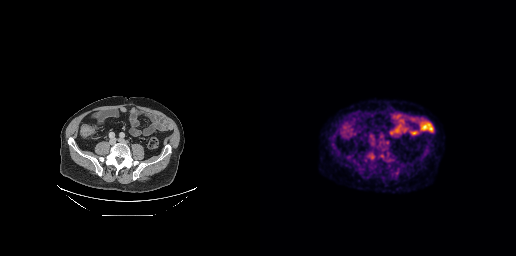
Coordinates are pixels of the whole 516×256 image, on the PET (right) panel. PSMA-avid tumor lesion bounding boxes:
| # | x0 | y0 | x1 | y1 |
|---|---|---|---|---|
| 1 | 387 | 159 | 392 | 161 |
Small PSMA-avid focus (2 to 4 PET voxels across) near (center x, center y): (370, 157).
Paired axial CT (left) and PSMA PET (right), [18F]PSMA-1007 tracer. Slice position z = -606 mm.